Left: CT. Right: PSMA PET, same axial level, 18F-PSMA tracer.
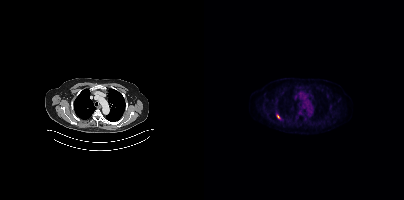
Coordinates are pixels of the whole 404×200 image, on the PET (right) panel. PSMA-avid tumor lesion bounding box (x0,y0,x1,y1): [276,114,280,118].